Paired axial CT (left) and PSMA PET (right), 18F tracer. Slice 337 of 401. PET matrix 200×200, 4.1 mm in-plane voxel size.
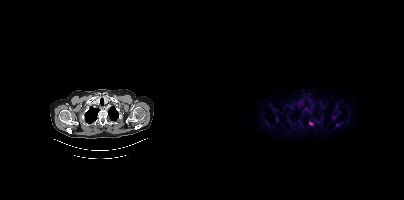
Coordinates are pixels of the whole 404×200 image, on the PET (right) panel. Small PSMA-avid focus (2 to 4 PET voxels across) near (center x, center y): (310, 123).